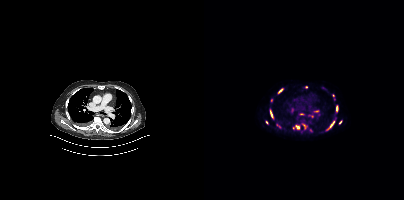
Coordinates are pixels of the whole 404×200 image, on the PET (right) panel. (showing 12 of 16 foci) PSMA-avid tumor lesion bounding boxes (x1, y1, x2, y2): x1=293 y1=124 x2=300 y2=129 / x1=326 y1=120 x2=334 y2=130 / x1=302 y1=123 x2=307 y2=129 / x1=332 y1=94 x2=335 y2=100 / x1=336 y1=105 x2=338 y2=111 / x1=270 y1=110 x2=273 y2=118 / x1=278 y1=88 x2=283 y2=93 / x1=339 y1=120 x2=342 y2=124. Small PSMA-avid foci (2 to 4 PET voxels across) near (center x, center y): (306, 87) / (266, 122) / (310, 130) / (279, 126). Two-panel axial: CT | PSMA PET, 18F tracer. PET matrix 200×200, 4.1 mm in-plane voxel size.